modality: PSMA PET/CT | tracer: [18F]PSMA-1007 | view: axial
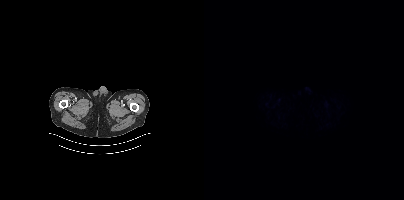
No PSMA-avid tumor lesions on this slice.